- Left: CT. Right: PSMA PET, same axial level, 18F tracer
- slice 152 of 401
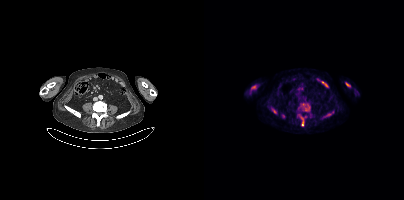
Findings: Coordinates are pixels of the whole 404×200 image, on the PET (right) panel. PSMA-avid tumor lesion bounding boxes (x0,y0,x1,y1): [301,103,310,111] [298,114,304,126] [272,108,276,113] [325,113,330,116] [346,83,350,86]. Small PSMA-avid foci (2 to 4 PET voxels across) near (center x, center y): (283, 116) (305, 116).